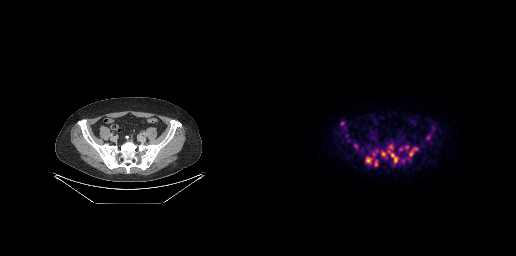
Coordinates are pixels of the whole 516×256 image, on the PET (right) panel. (showing 11 of 12 foci) PSMA-avid tumor lesion bounding boxes (x0, y0)-(x1, y1): (388, 150)-(398, 163) / (409, 147)-(417, 156) / (366, 157)-(371, 163) / (381, 151)-(385, 156) / (374, 160)-(377, 166) / (389, 145)-(392, 149). Small PSMA-avid foci (2 to 4 PET voxels across) near (center x, center y): (406, 147) / (355, 145) / (401, 149) / (428, 137) / (374, 154).